modality: PSMA PET/CT | tracer: 18F-PSMA | view: axial | PET matrix: 256×256
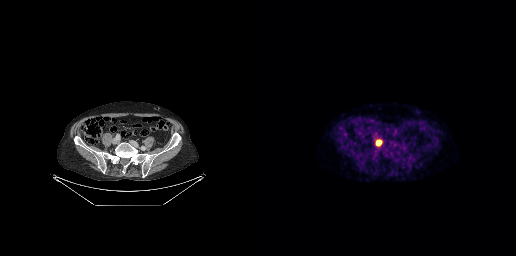
Coordinates are pixels of the whole 516×256 image, on the PET (right) panel. PSMA-avid tumor lesion bounding box (x0,y0,x1,y1): [376,140,381,145].